Paired axial CT (left) and PSMA PET (right), 18F-PSMA tracer. Slice 303 of 401.
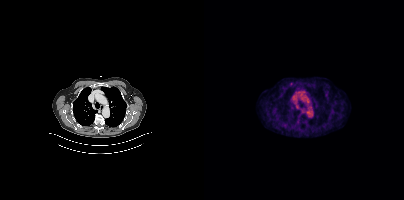
Only PSMA-avid lesion pieces thinner than 2 PET voxels on this slice (not listed).